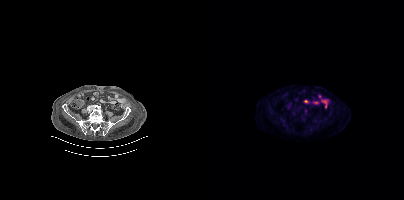
Left: CT. Right: PSMA PET, same axial level, 18F tracer. PET matrix 200×200, 4.1 mm in-plane voxel size. Only PSMA-avid lesion pieces thinner than 2 PET voxels on this slice (not listed).